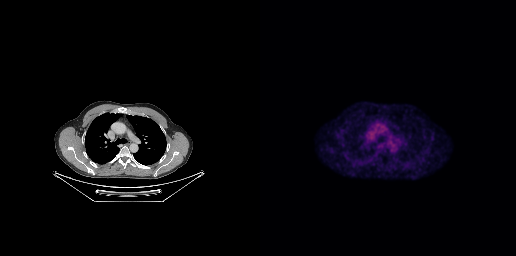
{"modality":"PSMA PET/CT","view":"axial","tracer":"[18F]PSMA-1007","image_size":[516,256],"boxes_on":"pet_panel","coord_format":"x0,y0,x1,y1","psma_avid_lesions":false}